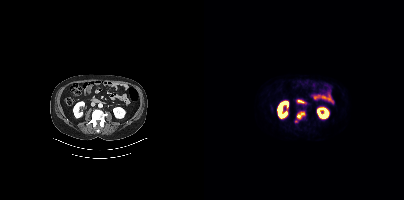
Coordinates are pixels of the whole 404×200 image, on the PET (right) panel. (showing 1 of 2 foci) PSMA-avid tumor lesion bounding box (x0, y0)-(x1, y1): (297, 112)-(304, 118).